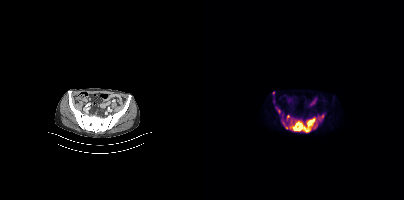
- Left: CT. Right: PSMA PET, same axial level, 18F-PSMA tracer
- PET matrix 200×200, 4.1 mm in-plane voxel size
Findings: Coordinates are pixels of the whole 404×200 image, on the PET (right) panel. PSMA-avid tumor lesion bounding boxes (x1, y1, x2, y2): x1=289 y1=114 x2=324 y2=132; x1=276 y1=107 x2=280 y2=113; x1=287 y1=115 x2=289 y2=119. Small PSMA-avid foci (2 to 4 PET voxels across) near (center x, center y): (273, 93); (286, 127); (283, 123).